Paired axial CT (left) and PSMA PET (right), [18F]PSMA-1007 tracer.
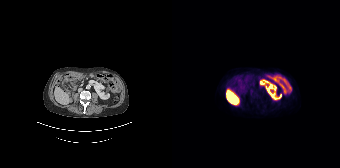
Negative for PSMA-avid disease on this slice.